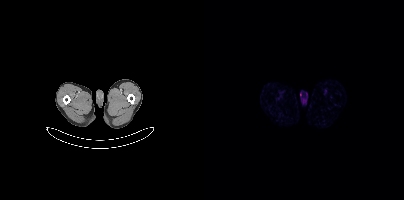
{"modality":"PSMA PET/CT","view":"axial","tracer":"68Ga","image_size":[404,200],"boxes_on":"pet_panel","coord_format":"x0,y0,x1,y1","psma_avid_lesions":false}